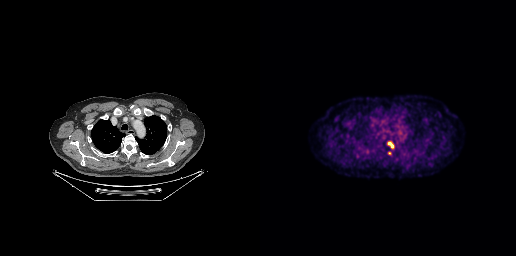
Coordinates are pixels of the whole 516×256 image, on the PET (right) panel. (showing 1 of 2 foci) PSMA-avid tumor lesion bounding box (x0, y0)-(x1, y1): (388, 142)-(393, 147).